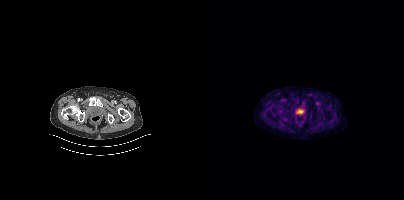
No PSMA-avid tumor lesions on this slice. Two-panel axial: CT | PSMA PET, 18F-PSMA tracer. Acquired on Siemens Biograph mCT Flow 20. PET matrix 200×200, 4.1 mm in-plane voxel size.